modality: PSMA PET/CT | tracer: 68Ga-PSMA | view: axial
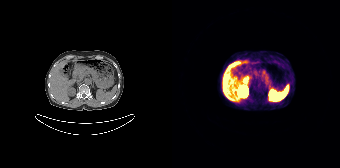
Negative for PSMA-avid disease on this slice.